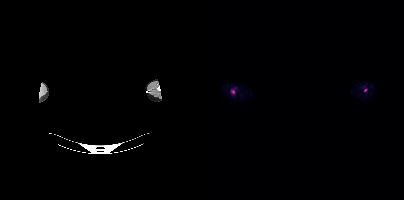
Paired axial CT (left) and PSMA PET (right), 18F tracer. Slice 417 of 429. The head region is masked for de-identification. Coordinates are pixels of the whole 404×200 image, on the PET (right) panel. Small PSMA-avid foci (2 to 4 PET voxels across) near (center x, center y): (232, 91) | (365, 90).